Paired axial CT (left) and PSMA PET (right), [18F]PSMA-1007 tracer. PET matrix 200×200, 4.1 mm in-plane voxel size.
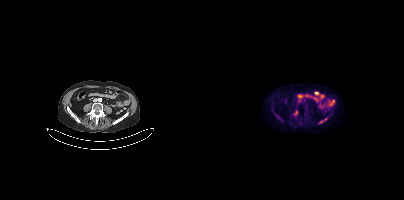
Coordinates are pixels of the whole 404×200 image, on the PET (right) panel. Small PSMA-avid focus (2 to 4 PET voxels across) near (center x, center y): (295, 112).